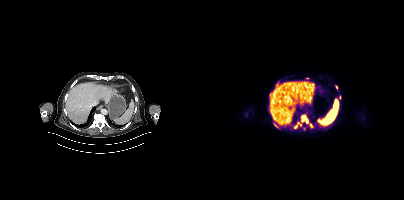
modality: PSMA PET/CT | tracer: 18F-PSMA | view: axial | PET matrix: 200×200
Coordinates are pixels of the whole 404×200 image, on the PET (right) panel. (showing 4 of 9 foci) PSMA-avid tumor lesion bounding boxes (x1, y1, x2, y2): x1=301 y1=115 x2=312 y2=127 | x1=335 y1=85 x2=337 y2=89 | x1=273 y1=123 x2=276 y2=127. Small PSMA-avid focus (2 to 4 PET voxels across) near (center x, center y): (295, 127).